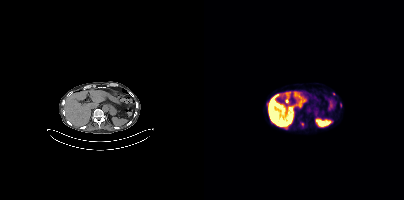
Coordinates are pixels of the whole 404×200 image, on the PET (right) panel. (showing 1 of 3 foci) Small PSMA-avid focus (2 to 4 PET voxels across) near (center x, center y): (302, 123). Paired axial CT (left) and PSMA PET (right), 18F-PSMA tracer. PET matrix 200×200, 4.1 mm in-plane voxel size.